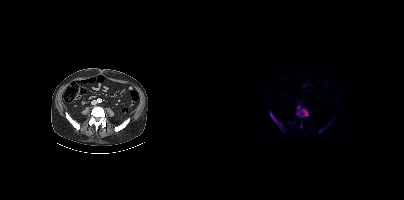
Coordinates are pixels of the whole 404×200 image, on the PET (right) panel. (showing 3 of 4 foci) PSMA-avid tumor lesion bounding boxes (x0,y0,x1,y1): [296,106,308,116] [270,112,282,130]. Small PSMA-avid focus (2 to 4 PET voxels across) near (center x, center y): (301, 126).
modality: PSMA PET/CT | tracer: [18F]PSMA-1007 | view: axial